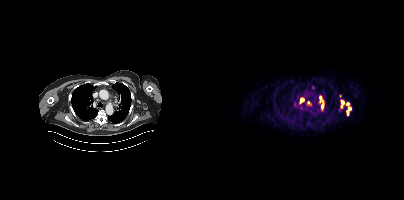
Coordinates are pixels of the whole 404×200 image, on the PET (right) panel. (showing 9 of 11 foci) PSMA-avid tumor lesion bounding boxes (x0,y0,x1,y1): [319,96,323,103]; [307,101,311,104]; [341,99,344,103]; [321,105,323,110]. Small PSMA-avid foci (2 to 4 PET voxels across) near (center x, center y): (301, 99); (349, 108); (347, 112); (347, 103); (341, 106).